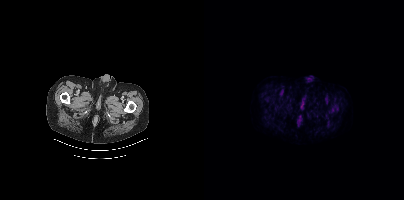
No tumor lesions annotated on this slice.